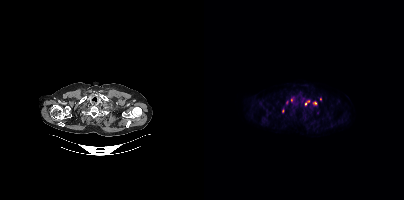
{"modality":"PSMA PET/CT","view":"axial","tracer":"18F-PSMA","image_size":[404,200],"boxes_on":"pet_panel","coord_format":"x0,y0,x1,y1","partial":true,"lesion_bboxes":[[305,100,309,105]],"small_foci_centers":[[314,103],[282,110],[291,99]]}